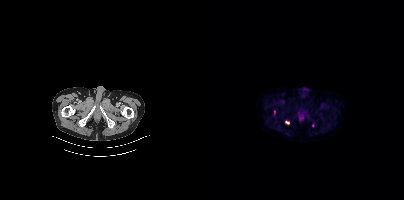
{"modality":"PSMA PET/CT","view":"axial","tracer":"18F-PSMA","image_size":[404,200],"boxes_on":"pet_panel","coord_format":"x0,y0,x1,y1","lesion_bboxes":[],"small_foci_centers":[[287,122],[312,125],[274,111]]}